Technique: Paired axial CT (left) and PSMA PET (right), 68Ga-PSMA tracer.
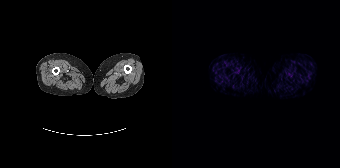
Findings: This slice has no annotated PSMA-avid lesion.